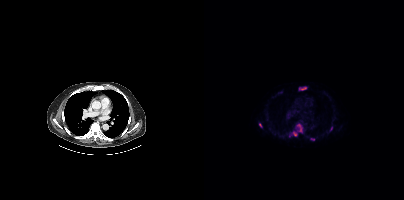
Two-panel axial: CT | PSMA PET, 18F-PSMA tracer.
Coordinates are pixels of the whole 404×200 image, on the PET (right) panel. PSMA-avid tumor lesion bounding boxes (partial; 2 more foci not listed):
| # | x0 | y0 | x1 | y1 |
|---|---|---|---|---|
| 1 | 299 | 87 | 306 | 90 |
| 2 | 297 | 124 | 301 | 131 |
| 3 | 259 | 123 | 262 | 127 |
| 4 | 310 | 138 | 314 | 140 |
Small PSMA-avid focus (2 to 4 PET voxels across) near (center x, center y): (294, 133).